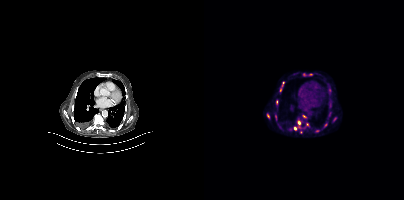
Paired axial CT (left) and PSMA PET (right), 18F-PSMA tracer. Slice 224 of 373.
Coordinates are pixels of the whole 404×200 image, on the PET (right) panel. PSMA-avid tumor lesion bounding boxes:
| # | x0 | y0 | x1 | y1 |
|---|---|---|---|---|
| 1 | 294 | 120 | 309 | 130 |
| 2 | 279 | 81 | 284 | 91 |
| 3 | 266 | 113 | 270 | 119 |
| 4 | 329 | 88 | 331 | 93 |
| 5 | 333 | 117 | 336 | 121 |
| 6 | 276 | 100 | 277 | 104 |
| 7 | 275 | 115 | 276 | 119 |
| 8 | 329 | 112 | 330 | 116 |
Small PSMA-avid foci (2 to 4 PET voxels across) near (center x, center y): (304, 74); (304, 116); (316, 130); (325, 125); (309, 74); (301, 131).